- Two-panel axial: CT | PSMA PET, 18F-PSMA tracer
- slice 163 of 431
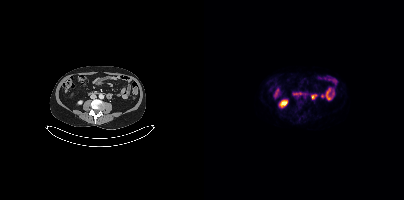
Findings: This slice has no annotated PSMA-avid lesion.